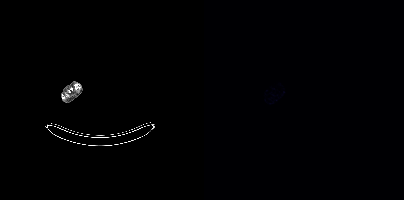
{"image_size":[404,200],"boxes_on":"pet_panel","coord_format":"x0,y0,x1,y1","psma_avid_lesions":false,"modality":"PSMA PET/CT","view":"axial","tracer":"[18F]PSMA-1007"}